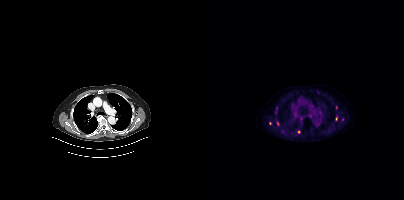
modality: PSMA PET/CT | tracer: 18F | view: axial
Coordinates are pixels of the whole 404×200 image, on the PET (right) panel. (showing 6 of 8 foci) PSMA-avid tumor lesion bounding box (x1, y1, x2, y2): x1=275 y1=107 x2=277 y2=113. Small PSMA-avid foci (2 to 4 PET voxels across) near (center x, center y): (299, 132); (342, 119); (269, 123); (277, 123); (295, 134).